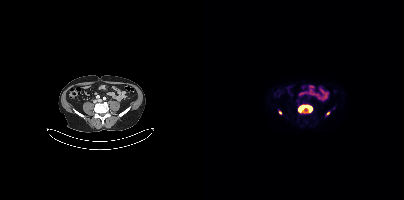
{"image_size":[404,200],"boxes_on":"pet_panel","coord_format":"x0,y0,x1,y1","lesion_bboxes":[[298,104,312,112]],"small_foci_centers":[[280,112],[328,113]],"modality":"PSMA PET/CT","view":"axial","tracer":"18F-PSMA"}